Left: CT. Right: PSMA PET, same axial level, 18F-PSMA tracer. Slice position z = -1474 mm.
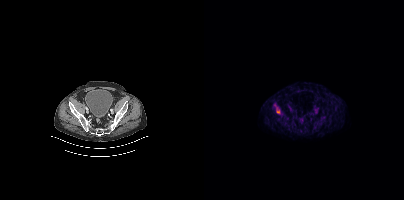
Coordinates are pixels of the whole 404×200 image, on the PET (right) panel. Small PSMA-avid focus (2 to 4 PET voxels across) near (center x, center y): (278, 111).